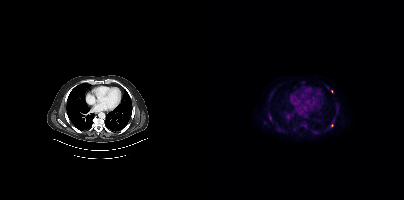
{"image_size":[404,200],"boxes_on":"pet_panel","coord_format":"x0,y0,x1,y1","partial":true,"lesion_bboxes":[[269,115,271,120]],"small_foci_centers":[[332,125],[315,132]],"modality":"PSMA PET/CT","view":"axial","tracer":"18F-PSMA"}